A rectangular block over the head has been blanked out for de-identification.
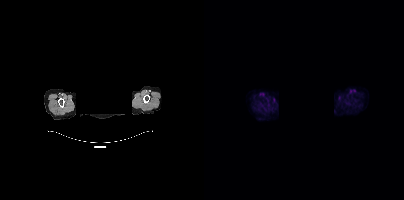
This slice has no annotated PSMA-avid lesion.